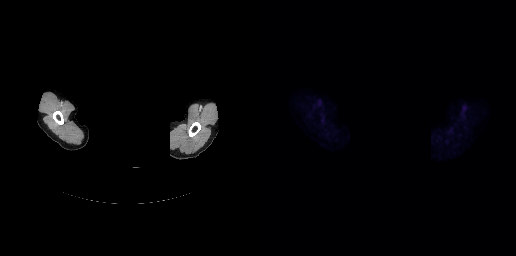
{"image_size":[516,256],"boxes_on":"pet_panel","coord_format":"x0,y0,x1,y1","psma_avid_lesions":false,"de-identification":"face masked with black rectangle","modality":"PSMA PET/CT","view":"axial","tracer":"[18F]PSMA-1007"}